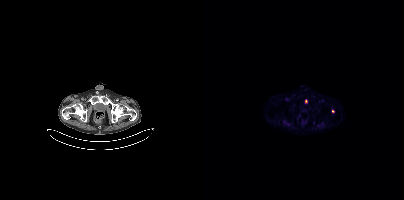
Coordinates are pixels of the whole 404×200 image, on the PET (right) panel. Small PSMA-avid foci (2 to 4 PET voxels across) near (center x, center y): (306, 101); (333, 111). Paired axial CT (left) and PSMA PET (right), 18F tracer. Acquired on Siemens Biograph mCT Flow 20. Slice position z = -984 mm. PET matrix 200×200, 4.1 mm in-plane voxel size.